Technique: Left: CT. Right: PSMA PET, same axial level, 68Ga-PSMA tracer. acquired on Siemens Biograph mCT Flow 20. slice 205 of 409.
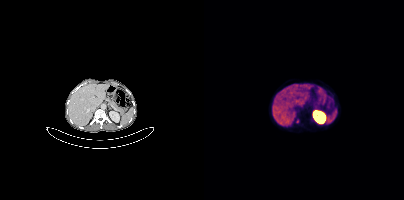
Findings: Only PSMA-avid lesion pieces thinner than 2 PET voxels on this slice (not listed).